Technique: Two-panel axial: CT | PSMA PET, [18F]PSMA-1007 tracer. slice 309 of 431. PET matrix 200×200, 4.1 mm in-plane voxel size.
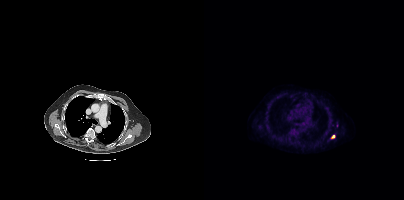
Findings: Coordinates are pixels of the whole 404×200 image, on the PET (right) panel. Small PSMA-avid focus (2 to 4 PET voxels across) near (center x, center y): (333, 136).